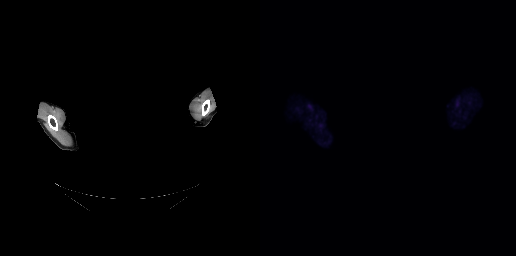
Head region blanked for anonymization (face removed).
This slice has no annotated PSMA-avid lesion.